Left: CT. Right: PSMA PET, same axial level, 18F tracer. Acquired on Siemens Biograph mCT Flow 20. PET matrix 200×200, 4.1 mm in-plane voxel size.
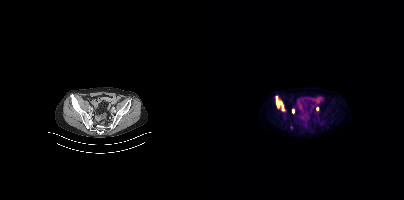
Coordinates are pixels of the whole 404×200 image, on the PET (right) panel. PSMA-avid tumor lesion bounding box (x0, y0)-(x1, y1): (276, 96)-(285, 111). Small PSMA-avid foci (2 to 4 PET voxels across) near (center x, center y): (293, 111) / (291, 127) / (317, 108).